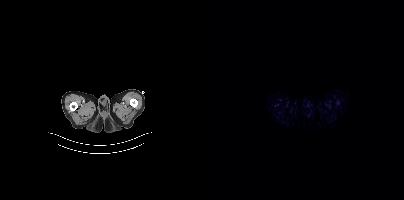
Left: CT. Right: PSMA PET, same axial level, 18F tracer. Negative for PSMA-avid disease on this slice.